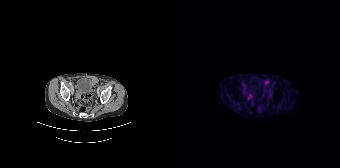
No PSMA-avid tumor lesions on this slice. Paired axial CT (left) and PSMA PET (right), 18F-PSMA tracer. Slice position z = -1565 mm.